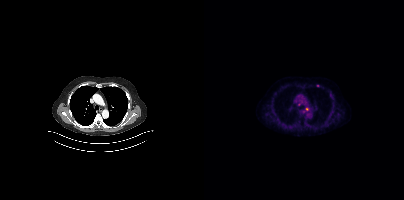
Coordinates are pixels of the whole 404×200 image, on the PET (right) panel. Small PSMA-avid foci (2 to 4 PET voxels across) near (center x, center y): (307, 109) / (299, 104) / (318, 85).